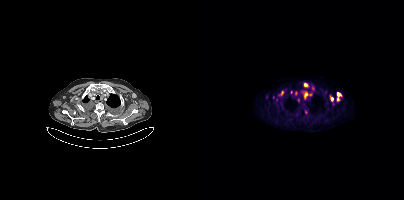
{"image_size":[404,200],"boxes_on":"pet_panel","coord_format":"x0,y0,x1,y1","partial":true,"lesion_bboxes":[[337,92,341,101],[301,91,308,99],[304,83,308,86],[330,96,333,101],[281,91,283,95]],"small_foci_centers":[[298,100],[313,88],[295,93],[273,97],[291,92],[310,94],[266,96]],"modality":"PSMA PET/CT","view":"axial","tracer":"18F"}